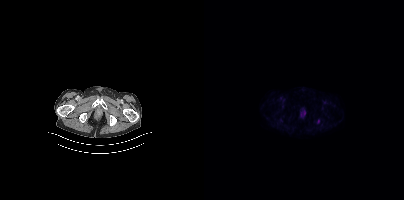
- Two-panel axial: CT | PSMA PET, [18F]PSMA-1007 tracer
- slice 53 of 421
- PET matrix 200×200, 4.1 mm in-plane voxel size
Findings: Coordinates are pixels of the whole 404×200 image, on the PET (right) panel. Small PSMA-avid focus (2 to 4 PET voxels across) near (center x, center y): (318, 121).